Left: CT. Right: PSMA PET, same axial level, [18F]PSMA-1007 tracer. Acquired on Siemens Biograph mCT Flow 20. PET matrix 200×200, 4.1 mm in-plane voxel size.
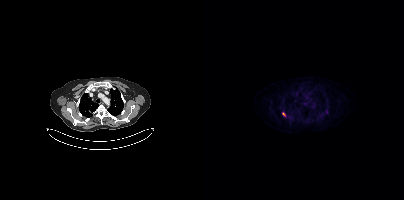
Coordinates are pixels of the whole 404×200 image, on the PET (right) panel. Small PSMA-avid focus (2 to 4 PET voxels across) near (center x, center y): (283, 113).